Two-panel axial: CT | PSMA PET, [18F]PSMA-1007 tracer. Acquired on Siemens Biograph mCT Flow 20. Slice position z = -763 mm.
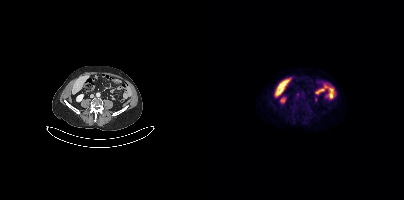
This slice has no annotated PSMA-avid lesion.